Left: CT. Right: PSMA PET, same axial level, 18F-PSMA tracer. Slice 209 of 454.
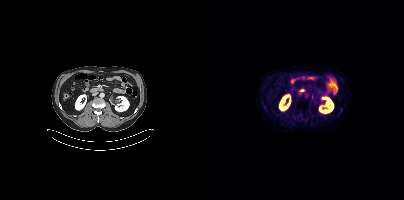
No PSMA-avid tumor lesions on this slice.